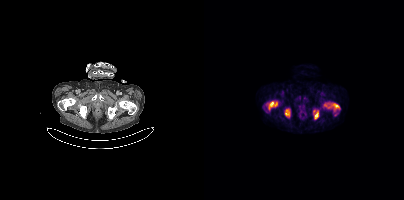
Left: CT. Right: PSMA PET, same axial level, [18F]PSMA-1007 tracer. Slice position z = -286 mm.
Coordinates are pixels of the whole 404×200 image, on the PET (right) panel. PSMA-avid tumor lesion bounding boxes (partial; 1 more focus not listed):
| # | x0 | y0 | x1 | y1 |
|---|---|---|---|---|
| 1 | 324 | 103 | 339 | 110 |
| 2 | 269 | 102 | 277 | 108 |
| 3 | 314 | 111 | 318 | 119 |
| 4 | 285 | 109 | 289 | 115 |
Small PSMA-avid focus (2 to 4 PET voxels across) near (center x, center y): (314, 110).